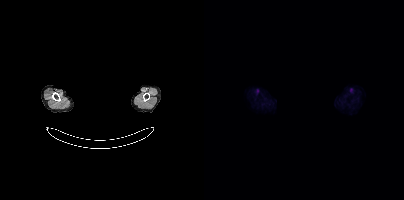
Findings: Negative for PSMA-avid disease on this slice.
Technique: Left: CT. Right: PSMA PET, same axial level, 18F-PSMA tracer.
Note: The face region was removed for patient privacy by blanking a rectangle over the head.